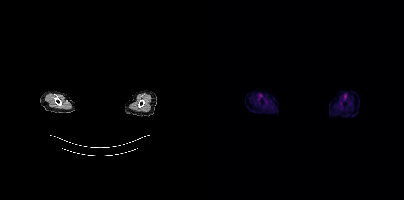
Two-panel axial: CT | PSMA PET, [18F]PSMA-1007 tracer. Acquired on Siemens Biograph mCT Flow 20. PET matrix 200×200, 4.1 mm in-plane voxel size. The head region is masked for de-identification. No tumor lesions annotated on this slice.